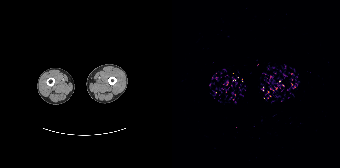
{"modality":"PSMA PET/CT","view":"axial","tracer":"68Ga-PSMA","image_size":[340,168],"boxes_on":"pet_panel","coord_format":"x0,y0,x1,y1","psma_avid_lesions":false}